- Paired axial CT (left) and PSMA PET (right), 68Ga-PSMA tracer
- slice position z = -388 mm
- PET matrix 200×200, 4.1 mm in-plane voxel size
- head region blanked for anonymization (face removed)
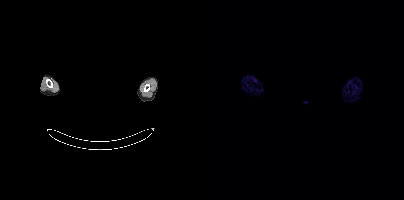
Findings: No PSMA-avid tumor lesions on this slice.